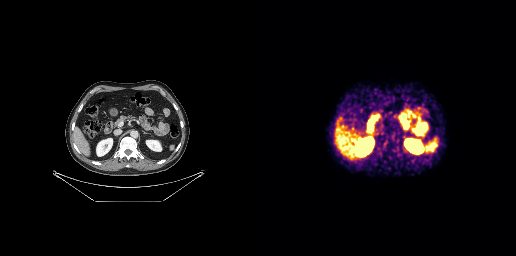
- Paired axial CT (left) and PSMA PET (right), 68Ga tracer
- slice 145 of 263
Findings: Negative for PSMA-avid disease on this slice.